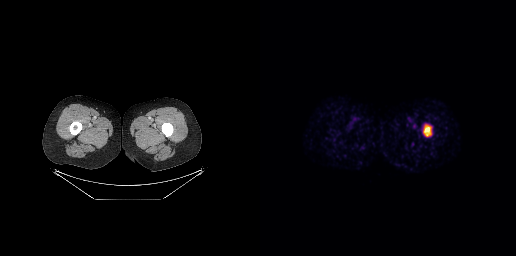
Technique: Left: CT. Right: PSMA PET, same axial level, 68Ga-PSMA tracer. acquired on GE Discovery 690. slice position z = -1082 mm.
Findings: Coordinates are pixels of the whole 516×256 image, on the PET (right) panel. PSMA-avid tumor lesion bounding box (x1, y1, x2, y2): x1=424 y1=126 x2=430 y2=136.